Technique: Paired axial CT (left) and PSMA PET (right), 18F-PSMA tracer. acquired on Siemens Biograph mCT Flow 20. PET matrix 200×200, 4.1 mm in-plane voxel size.
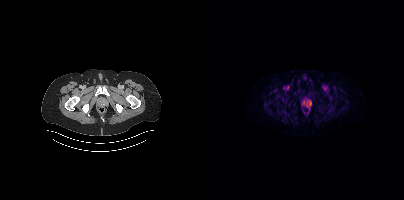
Findings: Only PSMA-avid lesion pieces thinner than 2 PET voxels on this slice (not listed).